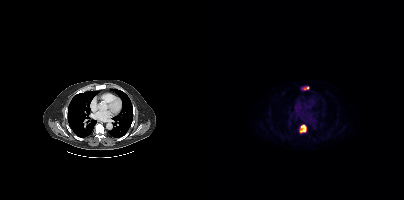
- Paired axial CT (left) and PSMA PET (right), [18F]PSMA-1007 tracer
- acquired on Siemens Biograph mCT Flow 20
- PET matrix 200×200, 4.1 mm in-plane voxel size
Findings: Coordinates are pixels of the whole 404×200 image, on the PET (right) panel. PSMA-avid tumor lesion bounding boxes (x0,y0,x1,y1): [300,125,306,132], [303,86,308,89].